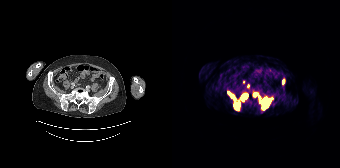
Paired axial CT (left) and PSMA PET (right), [68Ga]Ga-PSMA-11 tracer. Acquired on Siemens Biograph 64-4R TruePoint. Slice 83 of 195.
Coordinates are pixels of the whole 340×168 image, on the PET (right) panel. PSMA-avid tumor lesion bounding boxes:
| # | x0 | y0 | x1 | y1 |
|---|---|---|---|---|
| 1 | 241 | 93 | 248 | 100 |
| 2 | 263 | 99 | 271 | 109 |
| 3 | 228 | 92 | 236 | 100 |
| 4 | 234 | 103 | 239 | 110 |
| 5 | 259 | 97 | 266 | 104 |
| 6 | 253 | 92 | 257 | 96 |
| 7 | 282 | 79 | 284 | 83 |
Small PSMA-avid foci (2 to 4 PET voxels across) near (center x, center y): (259, 97); (248, 86); (243, 81).